Technique: Two-panel axial: CT | PSMA PET, 18F tracer.
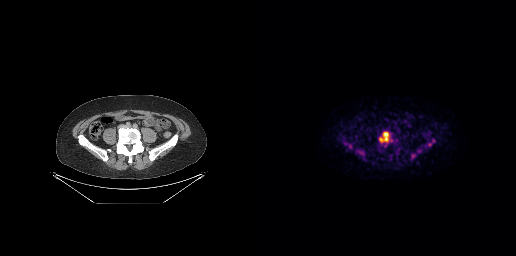
Findings: Coordinates are pixels of the whole 516×256 image, on the PET (right) panel. (showing 4 of 6 foci) PSMA-avid tumor lesion bounding boxes (x0, y0)-(x1, y1): (379, 131)-(389, 142); (428, 139)-(434, 146); (358, 150)-(364, 155). Small PSMA-avid focus (2 to 4 PET voxels across) near (center x, center y): (420, 150).